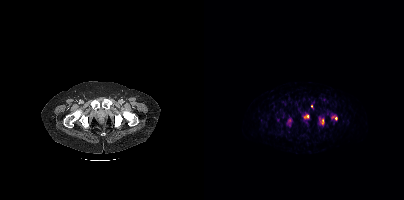
- Two-panel axial: CT | PSMA PET, 68Ga tracer
- acquired on Siemens Biograph mCT Flow 20
- slice position z = 289 mm
- PET matrix 200×200, 4.1 mm in-plane voxel size
Findings: Coordinates are pixels of the whole 404×200 image, on the PET (right) panel. (showing 3 of 5 foci) PSMA-avid tumor lesion bounding box (x0,y0,x1,y1): [319,118,324,125]. Small PSMA-avid foci (2 to 4 PET voxels across) near (center x, center y): (307, 116), (336, 118).